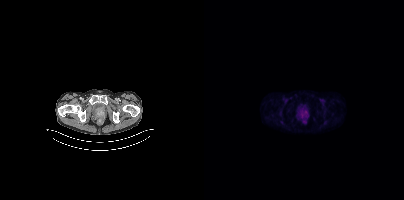
Coordinates are pixels of the whole 404×200 image, on the PET (right) panel. PSMA-avid tumor lesion bounding box (x0,y0,x1,y1): [302,111,306,115].